modality: PSMA PET/CT | tracer: 18F-PSMA | view: axial
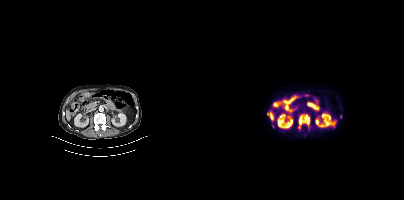
Coordinates are pixels of the whole 404×200 image, on the PET (right) panel. PSMA-avid tumor lesion bounding box (x1, y1, x2, y2): x1=298 y1=113 x2=310 y2=129. Small PSMA-avid focus (2 to 4 PET voxels across) near (center x, center y): (340, 116).